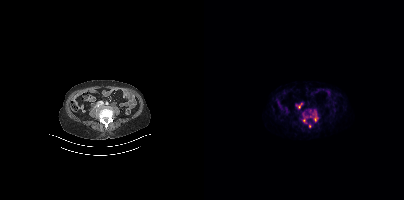
Coordinates are pixels of the whole 404×200 image, on the PET (right) panel. PSMA-avid tumor lesion bounding boxes (partial; 1 more focus not listed):
| # | x0 | y0 | x1 | y1 |
|---|---|---|---|---|
| 1 | 309 | 114 | 317 | 121 |
| 2 | 296 | 104 | 300 | 108 |
| 3 | 303 | 113 | 306 | 117 |
Small PSMA-avid foci (2 to 4 PET voxels across) near (center x, center y): (304, 119); (310, 126).
Left: CT. Right: PSMA PET, same axial level, 68Ga-PSMA tracer. Acquired on Siemens Biograph mCT Flow 20. Slice 138 of 397. PET matrix 200×200, 4.1 mm in-plane voxel size.